Privacy masking over the head, with the pixels inside a rectangle set to black. Left: CT. Right: PSMA PET, same axial level, [18F]PSMA-1007 tracer. Acquired on Siemens Biograph mCT Flow 20.
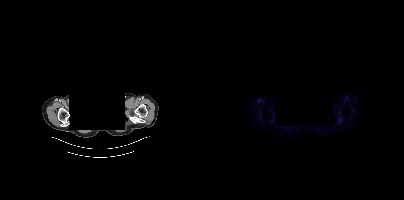
This slice has no annotated PSMA-avid lesion.